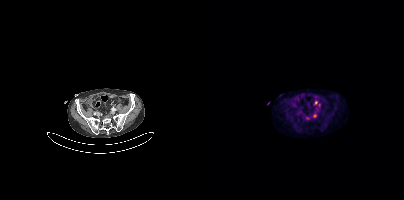
Coordinates are pixels of the whole 404×200 image, on the PET (right) panel. (showing 3 of 4 foci) PSMA-avid tumor lesion bounding box (x0, y0)-(x1, y1): (313, 113)-(316, 117). Small PSMA-avid foci (2 to 4 PET voxels across) near (center x, center y): (315, 102); (307, 118).